- Paired axial CT (left) and PSMA PET (right), 18F-PSMA tracer
- slice 249 of 429
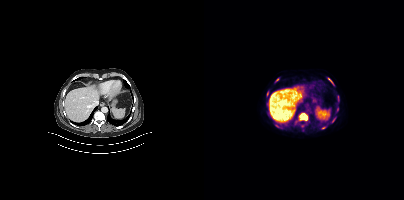
Findings: Coordinates are pixels of the whole 404×200 image, on the PET (right) panel. (showing 7 of 8 foci) PSMA-avid tumor lesion bounding boxes (x0,y0,x1,y1): [300,113,307,120] [328,78,333,84] [267,91,268,96]. Small PSMA-avid foci (2 to 4 PET voxels across) near (center x, center y): (334, 118) (323, 127) (338, 97) (277, 79).